Technique: Paired axial CT (left) and PSMA PET (right), [68Ga]Ga-PSMA-11 tracer. acquired on GE Discovery 690. slice position z = -719 mm. PET matrix 256×256, 2.7 mm in-plane voxel size.
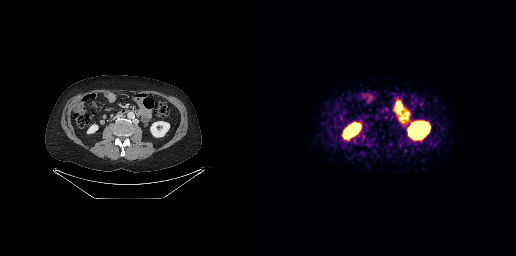
Findings: This slice has no annotated PSMA-avid lesion.